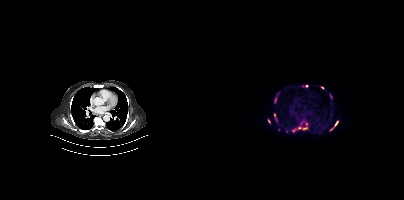
Coordinates are pixels of the whole 404×200 image, on the PET (right) panel. (showing 9 of 10 foci) PSMA-avid tumor lesion bounding boxes (x0,y0,x1,y1): [298,122,307,129], [329,122,337,131], [274,99,276,103], [274,115,276,119], [268,119,270,123]. Small PSMA-avid foci (2 to 4 PET voxels across) near (center x, center y): (322, 87), (330, 96), (305, 86), (293, 130). Paired axial CT (left) and PSMA PET (right), 68Ga-PSMA tracer. Acquired on Siemens Biograph mCT Flow 20. Slice 276 of 397. PET matrix 200×200, 4.1 mm in-plane voxel size.